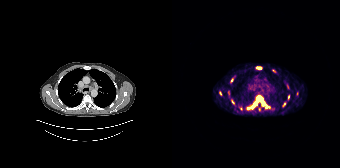
Paired axial CT (left) and PSMA PET (right), 68Ga-PSMA tracer. Acquired on Siemens Biograph 64-4R TruePoint. PET matrix 168×168, 4.1 mm in-plane voxel size.
Coordinates are pixels of the whole 340×168 image, on the PET (right) panel. PSMA-avid tumor lesion bounding boxes (partial; 3 more foci not listed):
| # | x0 | y0 | x1 | y1 |
|---|---|---|---|---|
| 1 | 246 | 95 | 269 | 110 |
| 2 | 256 | 66 | 261 | 69 |
| 3 | 231 | 100 | 234 | 104 |
| 4 | 219 | 91 | 221 | 95 |
| 5 | 283 | 102 | 285 | 106 |
| 6 | 288 | 95 | 289 | 99 |
Small PSMA-avid foci (2 to 4 PET voxels across) near (center x, center y): (232, 80); (274, 71); (287, 86); (241, 108).